Technique: Paired axial CT (left) and PSMA PET (right), 18F-PSMA tracer. acquired on Siemens Biograph mCT Flow 20. slice 241 of 415. PET matrix 200×200, 4.1 mm in-plane voxel size.
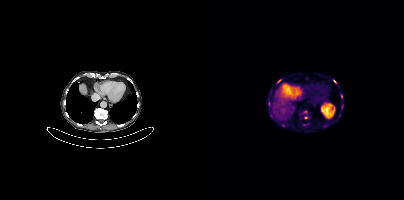
Findings: Coordinates are pixels of the whole 404×200 image, on the PET (right) panel. (showing 5 of 7 foci) PSMA-avid tumor lesion bounding boxes (x0,y0,x1,y1): [277,79,280,83], [341,94,342,98]. Small PSMA-avid foci (2 to 4 PET voxels across) near (center x, center y): (334, 81), (306, 117), (305, 111).